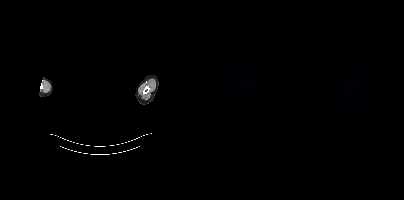
{"image_size":[404,200],"boxes_on":"pet_panel","coord_format":"x0,y0,x1,y1","psma_avid_lesions":false,"redaction":"privacy mask over head","modality":"PSMA PET/CT","view":"axial","tracer":"[18F]PSMA-1007"}